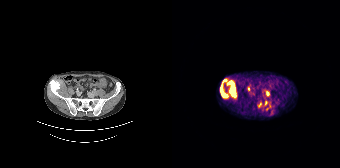
{"modality":"PSMA PET/CT","view":"axial","tracer":"68Ga","image_size":[340,168],"boxes_on":"pet_panel","coord_format":"x0,y0,x1,y1","lesion_bboxes":[[220,79,236,98],[265,90,269,96],[257,102,261,107],[264,101,267,105],[266,104,270,110]],"small_foci_centers":[[248,89]]}